modality: PSMA PET/CT | tracer: 18F-PSMA | view: axial | PET matrix: 200×200
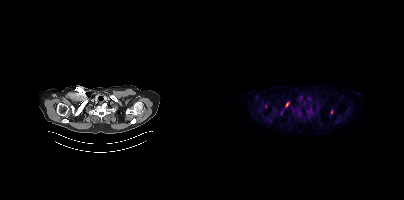
Coordinates are pixels of the whole 404×200 image, on the PET (right) panel. (showing 3 of 4 foci) PSMA-avid tumor lesion bounding boxes (x1, y1, x2, y2): x1=286 y1=102 x2=288 y2=106; x1=331 y1=110 x2=332 y2=114. Small PSMA-avid focus (2 to 4 PET voxels across) near (center x, center y): (265, 106).